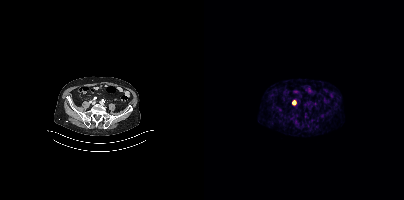
- Left: CT. Right: PSMA PET, same axial level, [68Ga]Ga-PSMA-11 tracer
- slice 107 of 385
- PET matrix 200×200, 4.1 mm in-plane voxel size
Findings: Coordinates are pixels of the whole 404×200 image, on the PET (right) panel. Small PSMA-avid focus (2 to 4 PET voxels across) near (center x, center y): (293, 102).